modality: PSMA PET/CT | tracer: [18F]PSMA-1007 | view: axial | PET matrix: 200×200
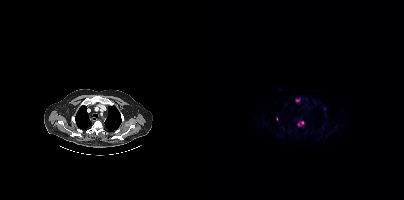
Coordinates are pixels of the whole 404×200 image, on the PET (right) panel. (showing 3 of 5 foci) Small PSMA-avid foci (2 to 4 PET voxels across) near (center x, center y): (297, 100); (302, 122); (298, 124).